The head region is masked for de-identification.
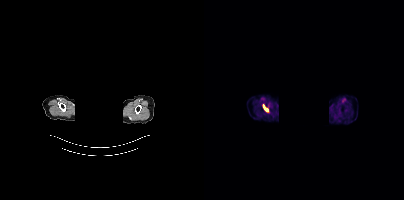
Coordinates are pixels of the whole 404×200 image, on the PET (right) panel. PSMA-avid tumor lesion bounding box (x0, y0)-(x1, y1): (264, 106)-(267, 110).